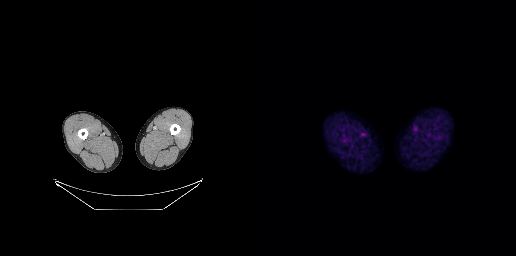
Negative for PSMA-avid disease on this slice.